modality: PSMA PET/CT | tracer: 68Ga | view: axial
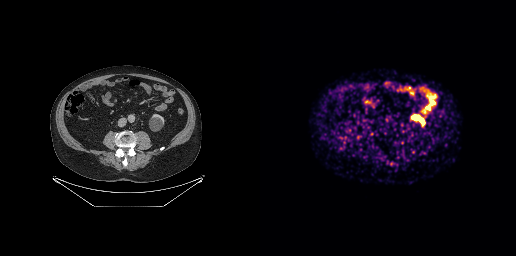
Negative for PSMA-avid disease on this slice.